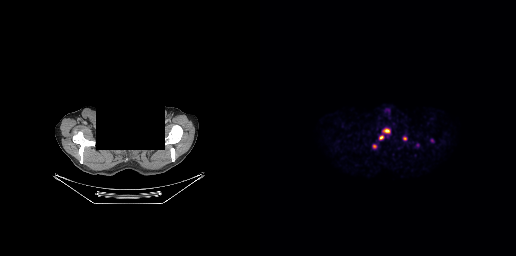
{"modality":"PSMA PET/CT","view":"axial","tracer":"18F","image_size":[516,256],"boxes_on":"pet_panel","coord_format":"x0,y0,x1,y1","de-identification":"head region blanked (face removed)","partial":true,"lesion_bboxes":[[382,128,390,133],[379,135,384,140],[373,144,376,148]],"small_foci_centers":[[404,138]]}